modality: PSMA PET/CT | tracer: 18F | view: axial | PET matrix: 200×200
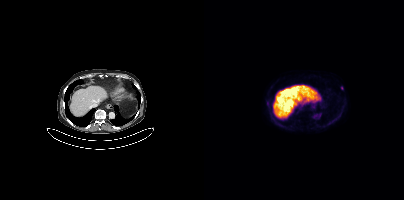
Coordinates are pixels of the whole 404×200 image, on the PET (right) panel. Small PSMA-avid foci (2 to 4 PET voxels across) near (center x, center y): (342, 88); (267, 103).